Two-panel axial: CT | PSMA PET, 68Ga-PSMA tracer. Slice position z = 296 mm.
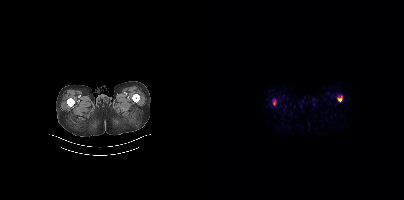
Negative for PSMA-avid disease on this slice.